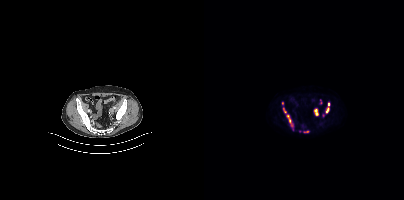
Coordinates are pixels of the whole 404×200 image, on the PET (right) panel. (showing 6 of 8 foci) PSMA-avid tumor lesion bounding boxes (x0, y0)-(x1, y1): (282, 102)-(289, 119) / (314, 109)-(318, 115) / (289, 121)-(292, 126) / (326, 108)-(328, 112). Small PSMA-avid foci (2 to 4 PET voxels across) near (center x, center y): (328, 104) / (307, 131).
modality: PSMA PET/CT | tracer: 18F-PSMA | view: axial